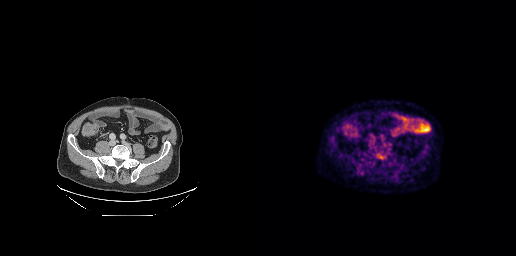
Technique: Left: CT. Right: PSMA PET, same axial level, 18F tracer. acquired on GE Discovery 690. slice position z = -616 mm.
Findings: Coordinates are pixels of the whole 516×256 image, on the PET (right) panel. Small PSMA-avid focus (2 to 4 PET voxels across) near (center x, center y): (380, 155).